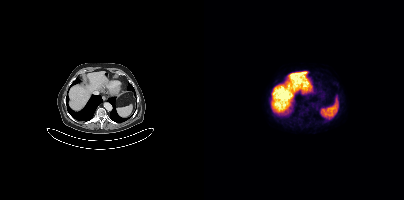
- Left: CT. Right: PSMA PET, same axial level, 18F tracer
- acquired on Siemens Biograph mCT Flow 20
- slice 263 of 433
- PET matrix 200×200, 4.1 mm in-plane voxel size
Findings: No PSMA-avid tumor lesions on this slice.